Technique: Left: CT. Right: PSMA PET, same axial level, 18F tracer.
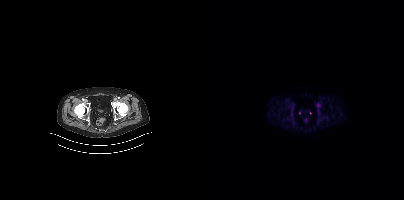
Findings: No tumor lesions annotated on this slice.